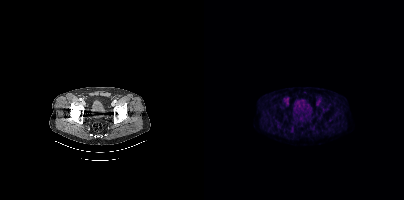
{"modality":"PSMA PET/CT","view":"axial","tracer":"18F","image_size":[404,200],"boxes_on":"pet_panel","coord_format":"x0,y0,x1,y1","psma_avid_lesions":false}